- Paired axial CT (left) and PSMA PET (right), 18F-PSMA tracer
- slice 11 of 421
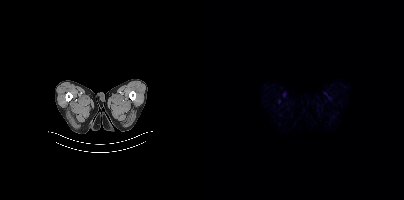
Findings: No PSMA-avid tumor lesions on this slice.